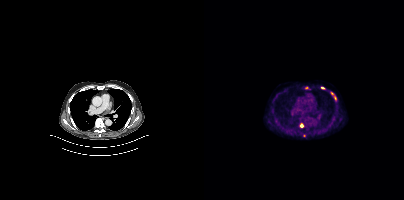
Coordinates are pixels of the whole 404×200 image, on the PET (right) panel. (showing 5 of 6 foci) PSMA-avid tumor lesion bounding box (x0,y0,x1,y1): [300,123,303,127]. Small PSMA-avid foci (2 to 4 PET voxels across) near (center x, center y): (322, 87), (335, 98), (306, 87), (332, 93). Two-panel axial: CT | PSMA PET, 18F-PSMA tracer. PET matrix 200×200, 4.1 mm in-plane voxel size.